Two-panel axial: CT | PSMA PET, 18F tracer. PET matrix 200×200, 4.1 mm in-plane voxel size. Privacy masking over the head, with the pixels inside a rectangle set to black.
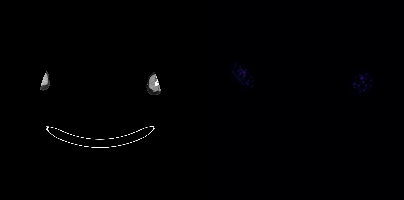
No tumor lesions annotated on this slice.